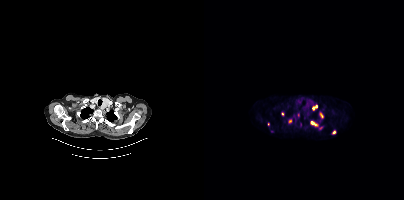
Coordinates are pixels of the whole 404×200 image, on the PET (right) panel. PSMA-avid tumor lesion bounding boxes (x0, y0)-(x1, y1): (311, 121)-(322, 129) | (289, 119)-(292, 124) | (319, 112)-(322, 117) | (297, 113)-(299, 117) | (295, 119)-(296, 123). Small PSMA-avid foci (2 to 4 PET voxels across) near (center x, center y): (333, 132) | (300, 124) | (313, 108) | (268, 124) | (316, 106) | (282, 114).